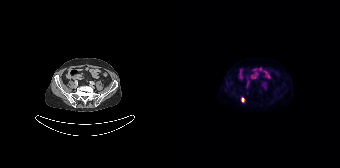
Coordinates are pixels of the whole 340×168 image, on the PET (right) panel. PSMA-avid tumor lesion bounding box (x0, y0)-(x1, y1): (241, 97)-(244, 102).